- Two-panel axial: CT | PSMA PET, [18F]PSMA-1007 tracer
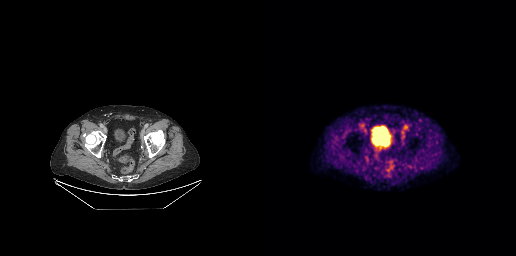
Findings: Negative for PSMA-avid disease on this slice.